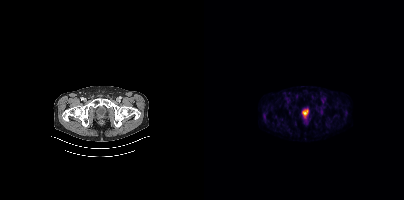
Findings: Coordinates are pixels of the whole 404×200 image, on the PET (right) panel. Small PSMA-avid focus (2 to 4 PET voxels across) near (center x, center y): (305, 114).
- Left: CT. Right: PSMA PET, same axial level, [68Ga]Ga-PSMA-11 tracer